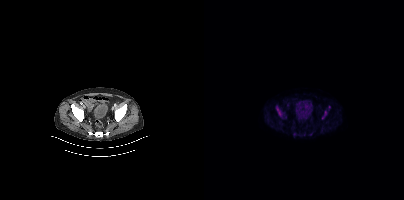
Coordinates are pixels of the whole 404×200 image, on the PET (right) panel. (showing 3 of 4 foci) PSMA-avid tumor lesion bounding boxes (x1, y1, x2, y2): x1=276 y1=106 x2=282 y2=116; x1=322 y1=110 x2=327 y2=119. Small PSMA-avid focus (2 to 4 PET voxels across) near (center x, center y): (294, 133).